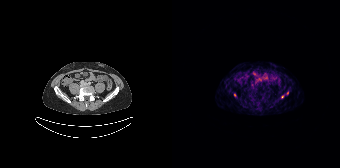
Coordinates are pixels of the whole 340×168 image, on the PET (right) panel. Small PSMA-avid foci (2 to 4 PET voxels across) near (center x, center y): (234, 95); (282, 96); (287, 92).